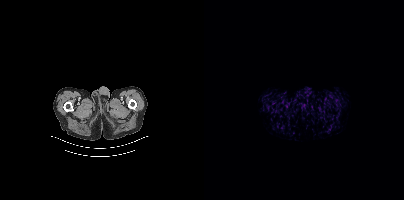
This slice has no annotated PSMA-avid lesion.